Two-panel axial: CT | PSMA PET, 18F tracer. Acquired on Siemens Biograph mCT Flow 20. Slice position z = -801 mm.
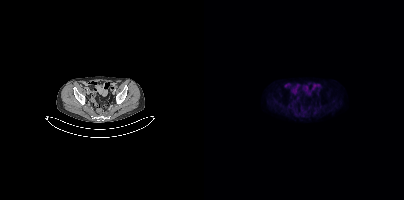
Negative for PSMA-avid disease on this slice.